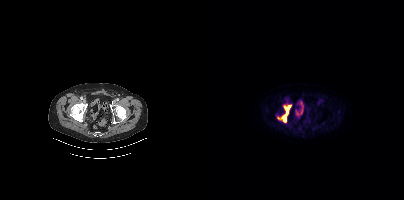
Left: CT. Right: PSMA PET, same axial level, 18F-PSMA tracer. Slice position z = -1476 mm. PET matrix 200×200, 4.1 mm in-plane voxel size.
Coordinates are pixels of the whole 404×200 image, on the PET (right) panel. PSMA-avid tumor lesion bounding boxes:
| # | x0 | y0 | x1 | y1 |
|---|---|---|---|---|
| 1 | 282 | 105 | 290 | 122 |